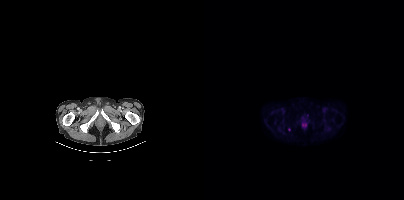
- Two-panel axial: CT | PSMA PET, 18F tracer
- slice position z = -461 mm
- PET matrix 200×200, 4.1 mm in-plane voxel size
Findings: Only PSMA-avid lesion pieces thinner than 2 PET voxels on this slice (not listed).